Left: CT. Right: PSMA PET, same axial level, 68Ga-PSMA tracer.
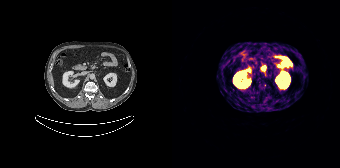
No PSMA-avid tumor lesions on this slice.